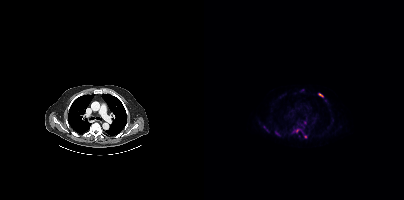
Left: CT. Right: PSMA PET, same axial level, 18F tracer. PET matrix 200×200, 4.1 mm in-plane voxel size.
Coordinates are pixels of the whole 404×200 image, on the PET (right) panel. PSMA-avid tumor lesion bounding boxes (partial; 1 more focus not listed):
| # | x0 | y0 | x1 | y1 |
|---|---|---|---|---|
| 1 | 275 | 131 | 278 | 135 |
| 2 | 319 | 93 | 323 | 96 |
Small PSMA-avid foci (2 to 4 PET voxels across) near (center x, center y): (297, 130); (305, 136); (304, 122).